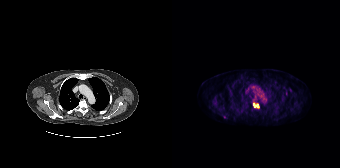
modality: PSMA PET/CT | tracer: 18F-PSMA | view: axial
Coordinates are pixels of the whole 340×168 image, on the PET (right) panel. PSMA-avid tumor lesion bounding box (x0, y0)-(x1, y1): (253, 103)-(258, 107). Small PSMA-avid foci (2 to 4 PET voxels across) near (center x, center y): (286, 93); (224, 116).